Two-panel axial: CT | PSMA PET, 18F-PSMA tracer. Acquired on Siemens Biograph mCT Flow 20.
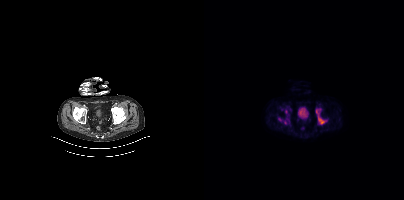
Coordinates are pixels of the whole 404×200 image, on the PET (right) panel. PSMA-avid tumor lesion bounding box (x1, y1, x2, y2): x1=315 y1=108 x2=326 y2=124. Small PSMA-avid foci (2 to 4 PET voxels across) near (center x, center y): (279, 119) | (286, 111) | (285, 122).